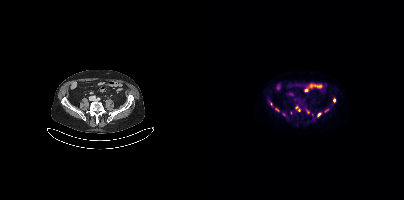
Coordinates are pixels of the whole 404×200 image, on the PET (right) panel. (showing 7 of 9 foci) PSMA-avid tumor lesion bounding box (x1, y1, x2, y2): x1=295 y1=106 x2=299 y2=111. Small PSMA-avid foci (2 to 4 PET voxels across) near (center x, center y): (319, 114) / (334, 100) / (276, 109) / (291, 113) / (326, 111) / (271, 104).
modality: PSMA PET/CT | tracer: 18F-PSMA | view: axial